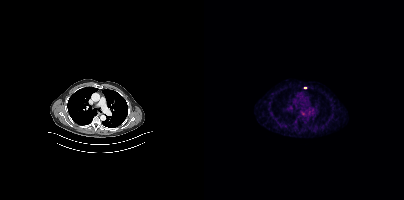
Coordinates are pixels of the whole 404×200 image, on the PET (right) panel. Small PSMA-avid focus (2 to 4 PET voxels across) near (center x, center y): (305, 87). Left: CT. Right: PSMA PET, same axial level, [68Ga]Ga-PSMA-11 tracer. Acquired on Siemens Biograph mCT Flow 20. Slice position z = -1016 mm.